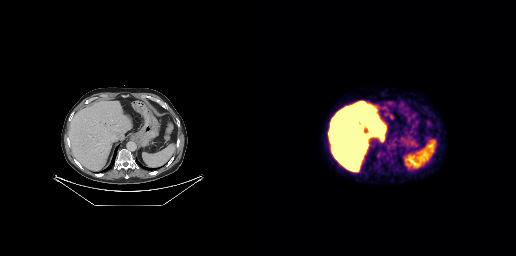
{"modality":"PSMA PET/CT","view":"axial","tracer":"18F","image_size":[516,256],"boxes_on":"pet_panel","coord_format":"x0,y0,x1,y1","psma_avid_lesions":false}